Technique: Two-panel axial: CT | PSMA PET, 18F-PSMA tracer. slice 54 of 389.
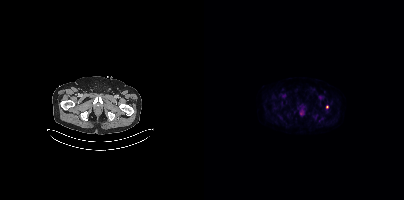
Findings: Coordinates are pixels of the whole 404×200 image, on the PET (right) panel. Small PSMA-avid focus (2 to 4 PET voxels across) near (center x, center y): (326, 106).